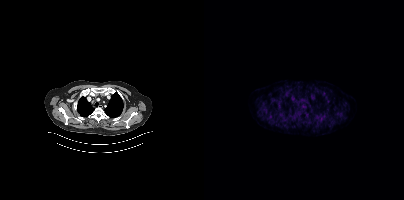
No PSMA-avid tumor lesions on this slice.